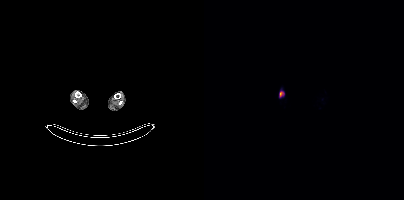
{"modality":"PSMA PET/CT","view":"axial","tracer":"18F-PSMA","image_size":[404,200],"boxes_on":"pet_panel","coord_format":"x0,y0,x1,y1","lesion_bboxes":[[279,91,283,96]]}